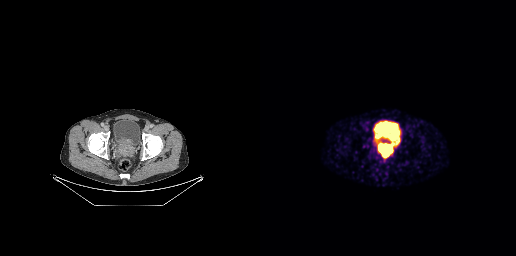
Technique: Paired axial CT (left) and PSMA PET (right), 68Ga tracer.
Findings: Coordinates are pixels of the whole 516×256 image, on the PET (right) panel. PSMA-avid tumor lesion bounding boxes (x1, y1, x2, y2): x1=378 y1=138 x2=397 y2=157; x1=375 y1=136 x2=381 y2=139.